Two-panel axial: CT | PSMA PET, 18F-PSMA tracer. Acquired on Siemens Biograph mCT Flow 20. Slice position z = -960 mm. PET matrix 200×200, 4.1 mm in-plane voxel size.
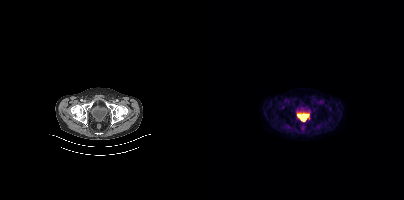
Only PSMA-avid lesion pieces thinner than 2 PET voxels on this slice (not listed).